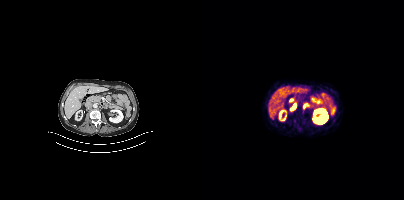
Paired axial CT (left) and PSMA PET (right), [68Ga]Ga-PSMA-11 tracer. Slice 162 of 373.
Coordinates are pixels of the whole 404×200 image, on the PET (right) panel. PSMA-avid tumor lesion bounding boxes:
| # | x0 | y0 | x1 | y1 |
|---|---|---|---|---|
| 1 | 290 | 105 | 295 | 110 |
| 2 | 303 | 104 | 305 | 108 |